Paired axial CT (left) and PSMA PET (right), 18F tracer. Slice position z = -600 mm.
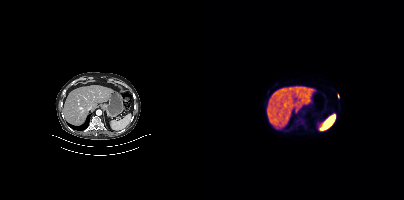
Only PSMA-avid lesion pieces thinner than 2 PET voxels on this slice (not listed).